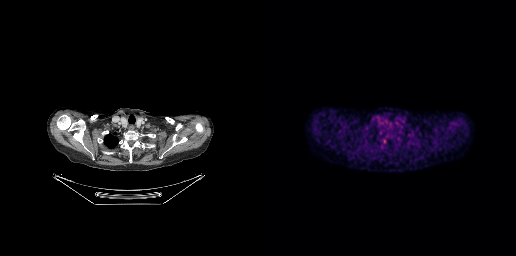
Coordinates are pixels of the whole 516×256 image, on the PET (right) panel. Small PSMA-avid focus (2 to 4 PET voxels across) near (center x, center y): (384, 141).